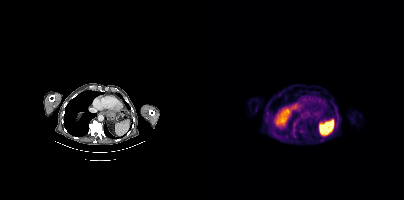
Left: CT. Right: PSMA PET, same axial level, [18F]PSMA-1007 tracer. PET matrix 200×200, 4.1 mm in-plane voxel size. Coordinates are pixels of the whole 404×200 image, on the PET (right) panel. Small PSMA-avid focus (2 to 4 PET voxels across) near (center x, center y): (301, 130).